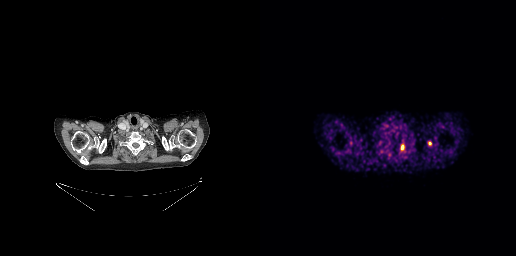
Coordinates are pixels of the whole 516×256 image, on the PET (right) panel. PSMA-avid tumor lesion bounding boxes:
| # | x0 | y0 | x1 | y1 |
|---|---|---|---|---|
| 1 | 401 | 144 | 404 | 150 |
| 2 | 428 | 141 | 431 | 145 |
Paired axial CT (left) and PSMA PET (right), 68Ga-PSMA tracer. Acquired on GE Discovery 690. PET matrix 256×256, 2.7 mm in-plane voxel size.